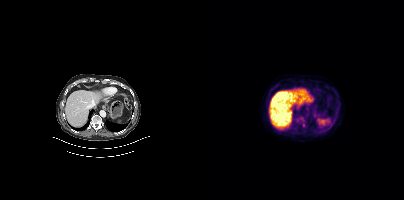
Coordinates are pixels of the whole 404×200 image, on the PET (right) panel. PSMA-avid tumor lesion bounding box (x0, y0)-(x1, y1): (300, 121)-(305, 127).
modality: PSMA PET/CT | tracer: 18F-PSMA | view: axial